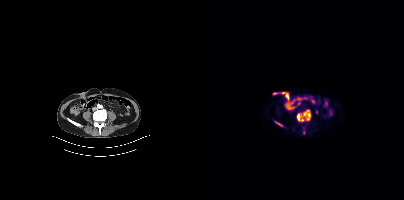
modality: PSMA PET/CT | tracer: [18F]PSMA-1007 | view: axial
Coordinates are pixels of the whole 404×200 image, on the PET (right) panel. (showing 2 of 3 foci) PSMA-avid tumor lesion bounding boxes (x1, y1, x2, y2): x1=297 y1=111 x2=310 y2=121; x1=276 y1=122 x2=282 y2=126.